Left: CT. Right: PSMA PET, same axial level, 68Ga tracer. Slice 149 of 195.
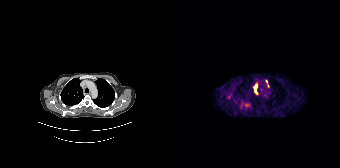
Coordinates are pixels of the whole 340×168 image, on the PET (right) panel. PSMA-avid tumor lesion bounding boxes:
| # | x0 | y0 | x1 | y1 |
|---|---|---|---|---|
| 1 | 253 | 83 | 258 | 94 |
Small PSMA-avid foci (2 to 4 PET voxels across) near (center x, center y): (266, 81); (268, 86); (246, 104).